- Left: CT. Right: PSMA PET, same axial level, 68Ga tracer
- slice position z = -858 mm
- PET matrix 168×168, 4.1 mm in-plane voxel size
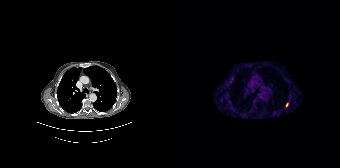
Findings: Coordinates are pixels of the whole 340×168 image, on the PET (right) panel. Small PSMA-avid foci (2 to 4 PET voxels across) near (center x, center y): (231, 79); (287, 104).